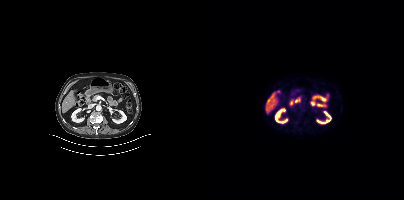
Findings: No tumor lesions annotated on this slice.
- Paired axial CT (left) and PSMA PET (right), 18F-PSMA tracer